Two-panel axial: CT | PSMA PET, 68Ga tracer. Slice 5 of 263.
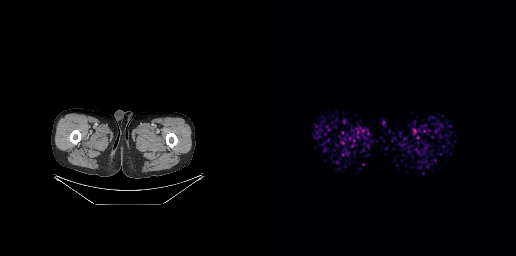
No tumor lesions annotated on this slice.